- Left: CT. Right: PSMA PET, same axial level, 18F-PSMA tracer
- acquired on Siemens Biograph mCT Flow 20
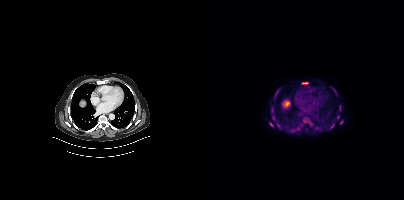
Findings: Coordinates are pixels of the whole 404×200 image, on the PET (right) panel. PSMA-avid tumor lesion bounding boxes (x1, y1, x2, y2): x1=271 y1=106 x2=274 y2=112 | x1=272 y1=115 x2=276 y2=120 | x1=302 y1=82 x2=308 y2=84 | x1=331 y1=86 x2=336 y2=92 | x1=276 y1=123 x2=280 y2=127 | x1=330 y1=123 x2=334 y2=128 | x1=340 y1=120 x2=343 y2=124 | x1=269 y1=122 x2=273 y2=126 | x1=276 y1=88 x2=280 y2=92 | x1=337 y1=115 x2=339 y2=119 | x1=339 y1=105 x2=340 y2=109. Small PSMA-avid foci (2 to 4 PET voxels across) near (center x, center y): (292, 130) | (298, 128) | (304, 121) | (274, 97).